Technique: Left: CT. Right: PSMA PET, same axial level, 18F-PSMA tracer.
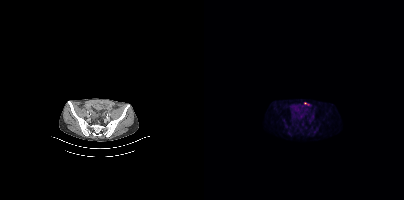
Findings: Coordinates are pixels of the whole 404×200 image, on the PET (right) panel. Small PSMA-avid focus (2 to 4 PET voxels across) near (center x, center y): (305, 102).